modality: PSMA PET/CT | tracer: [18F]PSMA-1007 | view: axial
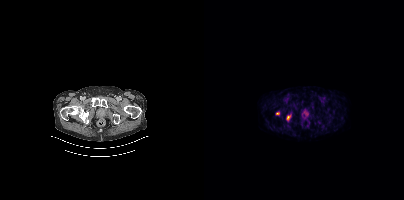
Coordinates are pixels of the whole 404×200 image, on the PET (right) panel. PSMA-avid tumor lesion bounding box (x1, y1, x2, y2): x1=286 y1=115 x2=290 y2=120. Small PSMA-avid focus (2 to 4 PET voxels across) near (center x, center y): (277, 113).